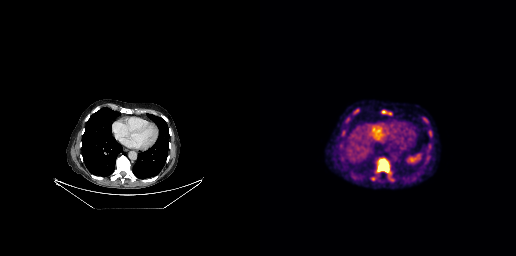
modality: PSMA PET/CT | tracer: 18F | view: axial | PET matrix: 256×256
Coordinates are pixels of the whole 516×256 image, on the PET (right) panel. PSMA-avid tumor lesion bounding boxes (x0, y0)-(x1, y1): (377, 159)-(389, 172) / (381, 110)-(391, 115) / (353, 109)-(358, 114) / (346, 117)-(349, 122) / (429, 131)-(431, 136) / (423, 118)-(427, 122). Small PSMA-avid focus (2 to 4 PET voxels across) near (center x, center y): (343, 132).